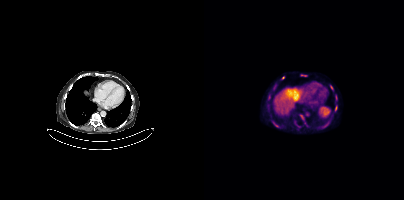
Coordinates are pixels of the whole 404×200 image, on the PET (right) panel. (showing 6 of 7 foci) PSMA-avid tumor lesion bounding boxes (x0, y0)-(x1, y1): (272, 121)-(279, 127); (300, 114)-(304, 120); (300, 74)-(307, 76); (335, 106)-(337, 110). Small PSMA-avid foci (2 to 4 PET voxels across) near (center x, center y): (283, 77); (331, 87).